modality: PSMA PET/CT | tracer: [18F]PSMA-1007 | view: axial | PET matrix: 200×200
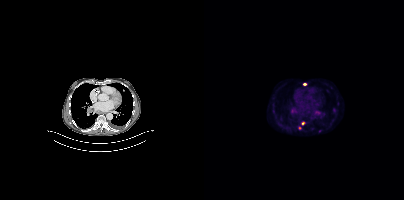
Coordinates are pixels of the whole 404×200 image, on the PET (right) panel. PSMA-avid tumor lesion bounding box (x0, y0)-(x1, y1): (314, 110)-(320, 115). Small PSMA-avid foci (2 to 4 PET voxels across) near (center x, center y): (319, 131); (304, 84); (303, 123); (300, 128); (334, 110); (292, 111); (311, 128).